Left: CT. Right: PSMA PET, same axial level, 18F-PSMA tracer. PET matrix 256×256, 2.7 mm in-plane voxel size.
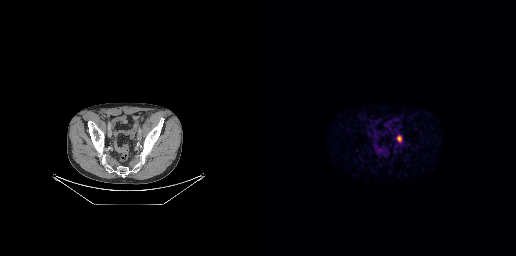
Coordinates are pixels of the whole 516×256 image, on the PET (right) panel. PSMA-avid tumor lesion bounding boxes:
| # | x0 | y0 | x1 | y1 |
|---|---|---|---|---|
| 1 | 397 | 135 | 401 | 142 |